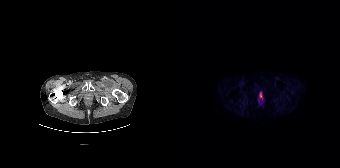
No PSMA-avid tumor lesions on this slice.